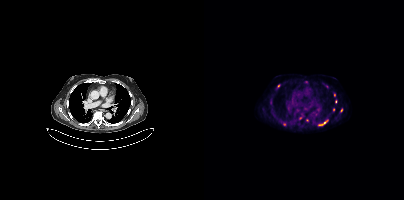
Two-panel axial: CT | PSMA PET, 18F tracer.
Coordinates are pixels of the whole 404×200 image, on the PET (right) panel. PSMA-avid tumor lesion bounding boxes (partial; 3 more foci not listed):
| # | x0 | y0 | x1 | y1 |
|---|---|---|---|---|
| 1 | 318 | 120 | 328 | 125 |
Small PSMA-avid foci (2 to 4 PET voxels across) near (center x, center y): (341, 109); (284, 124); (334, 95); (278, 85); (335, 101); (333, 109); (300, 117).